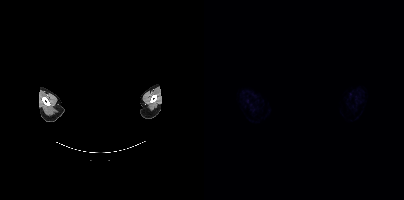
Face de-identified by blanking a block of the head.
This slice has no annotated PSMA-avid lesion.